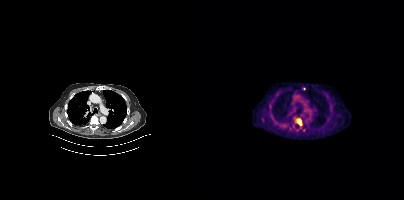
{"modality":"PSMA PET/CT","view":"axial","tracer":"18F","image_size":[404,200],"boxes_on":"pet_panel","coord_format":"x0,y0,x1,y1","partial":true,"lesion_bboxes":[[297,119,301,125]]}